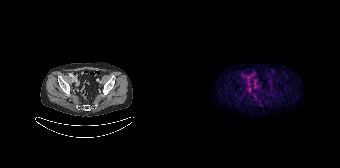
No tumor lesions annotated on this slice.